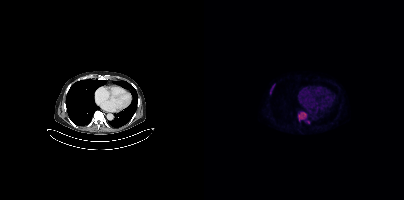
- Two-panel axial: CT | PSMA PET, 18F tracer
- PET matrix 200×200, 4.1 mm in-plane voxel size
Findings: Coordinates are pixels of the whole 404×200 image, on the PET (right) panel. PSMA-avid tumor lesion bounding boxes (x1, y1, x2, y2): x1=298 y1=112 x2=306 y2=120 | x1=271 y1=84 x2=274 y2=90. Small PSMA-avid foci (2 to 4 PET voxels across) near (center x, center y): (308, 122) | (270, 92).